Two-panel axial: CT | PSMA PET, 18F tracer.
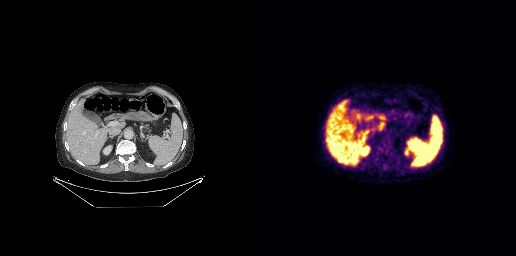
No PSMA-avid tumor lesions on this slice.